Technique: Paired axial CT (left) and PSMA PET (right), 18F-PSMA tracer. PET matrix 168×168, 4.1 mm in-plane voxel size.
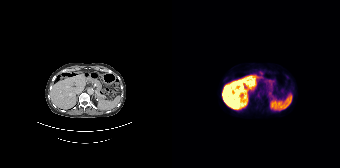
Findings: Coordinates are pixels of the whole 340×168 image, on the PET (right) panel. Small PSMA-avid focus (2 to 4 PET voxels across) near (center x, center y): (256, 106).